Left: CT. Right: PSMA PET, same axial level, [18F]PSMA-1007 tracer. Acquired on GE Discovery 690. Slice position z = -348 mm.
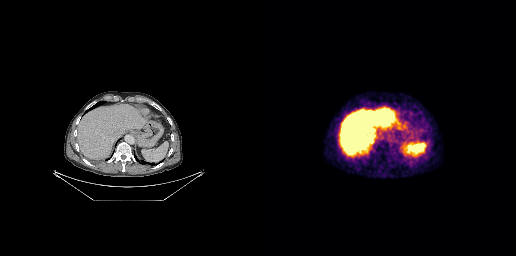
This slice has no annotated PSMA-avid lesion.